- Paired axial CT (left) and PSMA PET (right), 18F tracer
- slice 18 of 452
- PET matrix 200×200, 4.1 mm in-plane voxel size
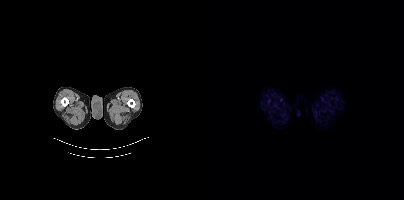
Findings: This slice has no annotated PSMA-avid lesion.